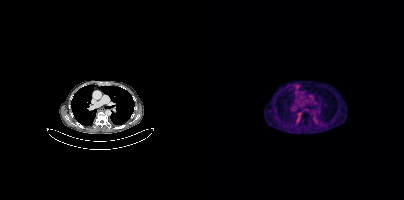
Two-panel axial: CT | PSMA PET, [68Ga]Ga-PSMA-11 tracer. Acquired on Siemens Biograph mCT Flow 20. PET matrix 200×200, 4.1 mm in-plane voxel size. No PSMA-avid tumor lesions on this slice.